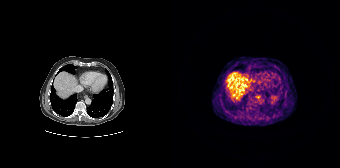
{"modality":"PSMA PET/CT","view":"axial","tracer":"68Ga-PSMA","image_size":[340,168],"boxes_on":"pet_panel","coord_format":"x0,y0,x1,y1","psma_avid_lesions":false}